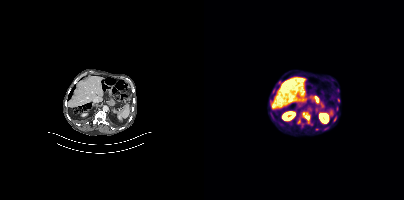
{"image_size":[404,200],"boxes_on":"pet_panel","coord_format":"x0,y0,x1,y1","partial":true,"lesion_bboxes":[[304,113,310,121],[300,123,304,127],[273,89,274,93]],"small_foci_centers":[[334,120]],"modality":"PSMA PET/CT","view":"axial","tracer":"18F-PSMA"}